Two-panel axial: CT | PSMA PET, 18F-PSMA tracer. PET matrix 200×200, 4.1 mm in-plane voxel size.
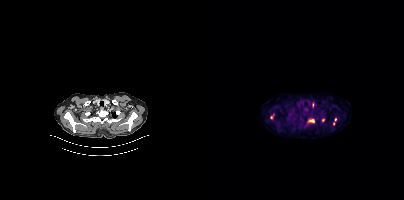
Coordinates are pixels of the whole 404×200 image, on the PET (right) panel. PSMA-avid tumor lesion bounding boxes (partial; 1 more focus not listed):
| # | x0 | y0 | x1 | y1 |
|---|---|---|---|---|
| 1 | 308 | 119 | 314 | 122 |
Small PSMA-avid foci (2 to 4 PET voxels across) near (center x, center y): (271, 117); (323, 120); (335, 119); (333, 123).